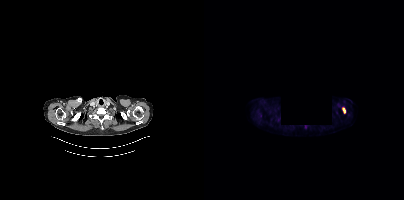
Some pixels were blanked for anonymization.
Coordinates are pixels of the whole 404×200 image, on the PET (right) panel. PSMA-avid tumor lesion bounding box (x0,y0,x1,y1): [342,107,345,113].